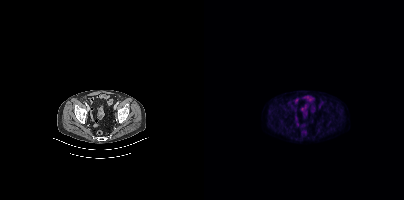
Two-panel axial: CT | PSMA PET, 18F-PSMA tracer. Slice 82 of 429. PET matrix 200×200, 4.1 mm in-plane voxel size. This slice has no annotated PSMA-avid lesion.